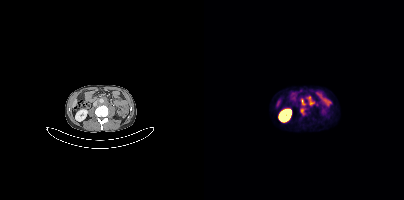
Coordinates are pixels of the whole 404×200 image, on the PET (right) panel. PSMA-avid tumor lesion bounding boxes (x0, y0)-(x1, y1): (307, 96)-(314, 105) | (300, 108)-(305, 115) | (301, 99)-(305, 105).